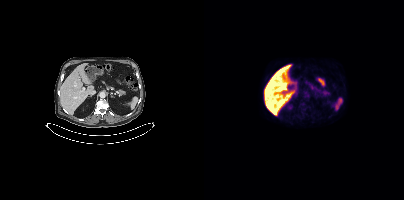
Left: CT. Right: PSMA PET, same axial level, 18F-PSMA tracer. PET matrix 200×200, 4.1 mm in-plane voxel size. This slice has no annotated PSMA-avid lesion.